Left: CT. Right: PSMA PET, same axial level, 18F-PSMA tracer. Slice position z = -680 mm. PET matrix 200×200, 4.1 mm in-plane voxel size.
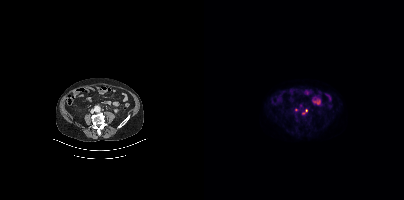
Coordinates are pixels of the whole 404×200 image, on the PET (right) panel. PSMA-avid tumor lesion bounding box (x0, y0)-(x1, y1): (302, 109)-(307, 114).